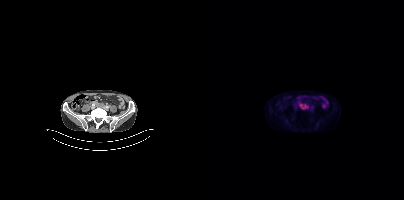
Technique: Left: CT. Right: PSMA PET, same axial level, 18F-PSMA tracer.
Findings: Coordinates are pixels of the whole 404×200 image, on the PET (right) panel. PSMA-avid tumor lesion bounding box (x0, y0)-(x1, y1): (299, 104)-(308, 108).